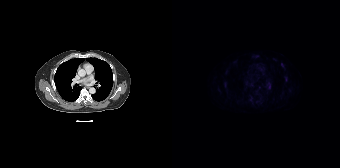
This slice has no annotated PSMA-avid lesion. Two-panel axial: CT | PSMA PET, 18F-PSMA tracer. PET matrix 168×168, 4.1 mm in-plane voxel size.